De-identified by setting a box covering the face to black before release. Paired axial CT (left) and PSMA PET (right), 68Ga-PSMA tracer. Slice 157 of 165. PET matrix 168×168, 4.1 mm in-plane voxel size.
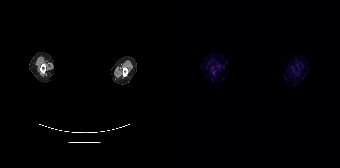
No PSMA-avid tumor lesions on this slice.